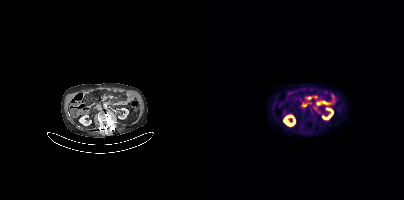
Coordinates are pixels of the whole 404×200 image, on the PET (right) panel. (showing 1 of 2 foci) PSMA-avid tumor lesion bounding box (x1, y1, x2, y2): x1=307 y1=97 x2=311 y2=99.